Technique: Two-panel axial: CT | PSMA PET, 18F tracer. acquired on Siemens Biograph mCT Flow 20.
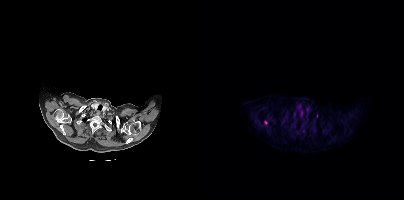
Findings: Coordinates are pixels of the whole 404×200 image, on the PET (right) panel. (showing 1 of 2 foci) Small PSMA-avid focus (2 to 4 PET voxels across) near (center x, center y): (265, 122).